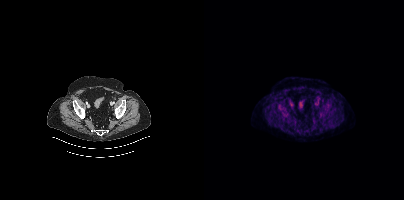
Findings: No PSMA-avid tumor lesions on this slice.
Technique: Paired axial CT (left) and PSMA PET (right), 18F tracer. slice position z = -36 mm.